Paired axial CT (left) and PSMA PET (right), 18F tracer. Acquired on Siemens Biograph mCT Flow 20. Slice 342 of 367. PET matrix 200×200, 4.1 mm in-plane voxel size. Facial anatomy redacted by setting a rectangular region of the head to black.
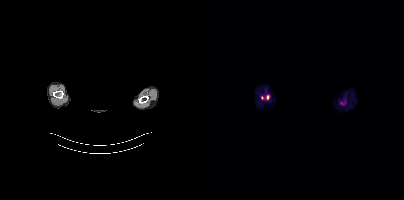
No PSMA-avid tumor lesions on this slice.